- Two-panel axial: CT | PSMA PET, 18F tracer
- slice position z = -1114 mm
- PET matrix 200×200, 4.1 mm in-plane voxel size
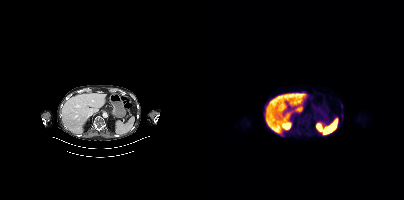
Findings: Coordinates are pixels of the whole 404×200 image, on the PET (right) panel. PSMA-avid tumor lesion bounding box (x0, y0)-(x1, y1): (341, 113)-(343, 119). Small PSMA-avid focus (2 to 4 PET voxels across) near (center x, center y): (341, 105).